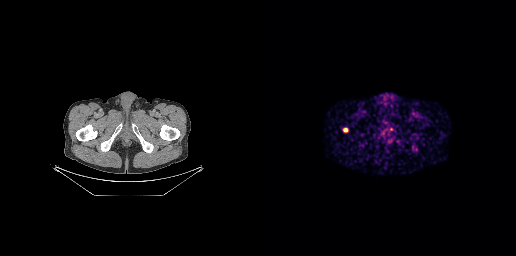
Left: CT. Right: PSMA PET, same axial level, 68Ga-PSMA tracer. Coordinates are pixels of the whole 516×256 image, on the PET (right) panel. Small PSMA-avid focus (2 to 4 PET voxels across) near (center x, center y): (345, 130).